Left: CT. Right: PSMA PET, same axial level, 18F-PSMA tracer. Slice 72 of 401.
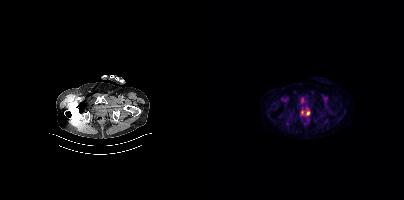
Coordinates are pixels of the whole 404×200 image, on the PET (right) panel. (showing 1 of 2 foci) Small PSMA-avid focus (2 to 4 PET voxels across) near (center x, center y): (308, 113).